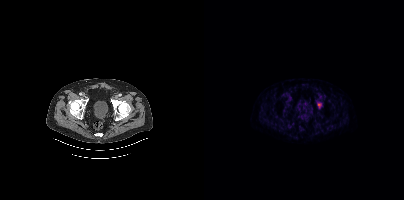
Coordinates are pixels of the whole 404×200 image, on the PET (right) panel. Small PSMA-avid focus (2 to 4 PET voxels across) near (center x, center y): (319, 105).